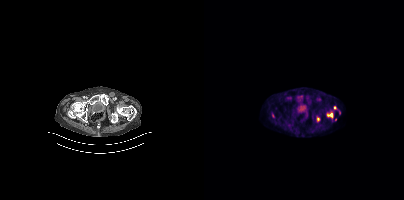
Coordinates are pixels of the whole 404×200 image, on the PET (right) panel. PSMA-avid tumor lesion bounding box (x1, y1, x2, y2): x1=272 y1=113 x2=274 y2=117. Small PSMA-avid focus (2 to 4 PET voxels across) near (center x, center y): (334, 107).
modality: PSMA PET/CT | tracer: [18F]PSMA-1007 | view: axial